Technique: Left: CT. Right: PSMA PET, same axial level, 18F-PSMA tracer. slice 393 of 963. PET matrix 200×200, 4.1 mm in-plane voxel size.
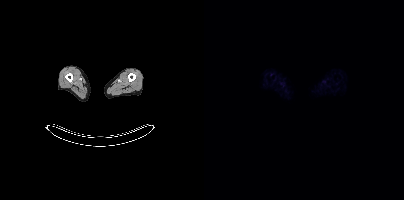
Findings: Negative for PSMA-avid disease on this slice.